Two-panel axial: CT | PSMA PET, 18F tracer. Slice position z = -1519 mm.
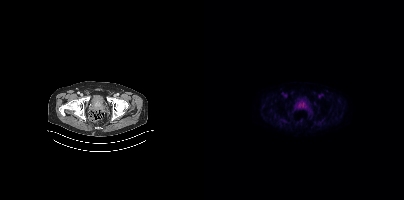
Coordinates are pixels of the whole 404×200 image, on the PET (right) panel. PSMA-avid tumor lesion bounding box (x0,y0,x1,y1): [300,104,305,108].